- Left: CT. Right: PSMA PET, same axial level, 18F tracer
- slice 198 of 454
- PET matrix 200×200, 4.1 mm in-plane voxel size
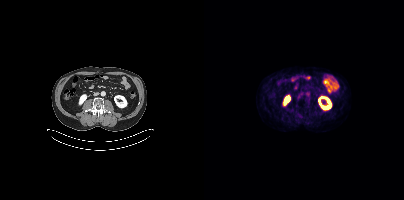
Findings: No tumor lesions annotated on this slice.